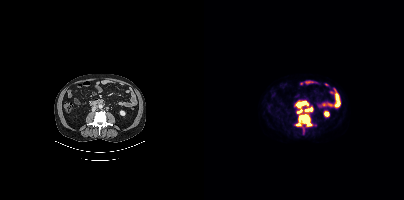
{"modality":"PSMA PET/CT","view":"axial","tracer":"[18F]PSMA-1007","image_size":[404,200],"boxes_on":"pet_panel","coord_format":"x0,y0,x1,y1","lesion_bboxes":[[295,100,312,126]]}